Two-panel axial: CT | PSMA PET, 18F tracer. PET matrix 168×168, 4.1 mm in-plane voxel size.
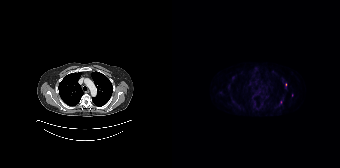
Coordinates are pixels of the whole 340×168 image, on the PET (right) panel. (showing 1 of 3 foci) Small PSMA-avid focus (2 to 4 PET voxels across) near (center x, center y): (285, 84).